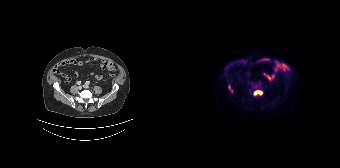
Two-panel axial: CT | PSMA PET, 18F-PSMA tracer. PET matrix 168×168, 4.1 mm in-plane voxel size. Coordinates are pixels of the whole 340×168 image, on the PET (right) panel. PSMA-avid tumor lesion bounding boxes (x1, y1, x2, y2): x1=254 y1=91 x2=262 y2=94 | x1=228 y1=85 x2=232 y2=92.